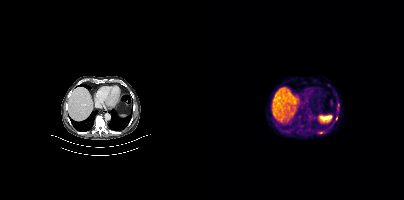
Coordinates are pixels of the whole 404×200 image, on the PET (right) panel. (showing 2 of 3 foci) Small PSMA-avid foci (2 to 4 PET voxels across) near (center x, center y): (320, 132) | (336, 118).